- Paired axial CT (left) and PSMA PET (right), 68Ga-PSMA tracer
- acquired on Siemens Biograph 64-4R TruePoint
- slice position z = -708 mm
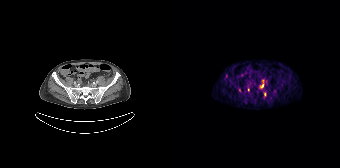
Findings: Coordinates are pixels of the whole 340×168 image, on the PET (right) panel. PSMA-avid tumor lesion bounding box (x1, y1, x2, y2): x1=260 y1=84 x2=263 y2=88. Small PSMA-avid foci (2 to 4 PET voxels across) near (center x, center y): (248, 89) / (239, 90) / (264, 94) / (262, 81).